Paired axial CT (left) and PSMA PET (right), 18F-PSMA tracer. PET matrix 256×256, 2.7 mm in-plane voxel size.
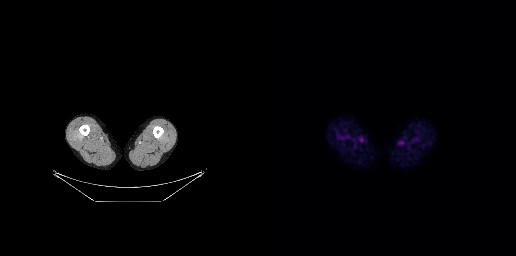
No tumor lesions annotated on this slice.